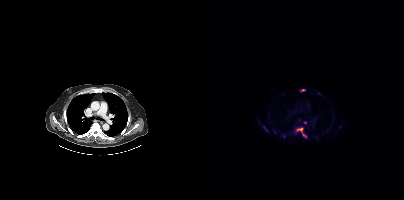
{"modality":"PSMA PET/CT","view":"axial","tracer":"18F","image_size":[404,200],"boxes_on":"pet_panel","coord_format":"x0,y0,x1,y1","lesion_bboxes":[[296,127,306,137],[263,126,267,131]],"small_foci_centers":[[302,90],[305,122],[274,132]]}